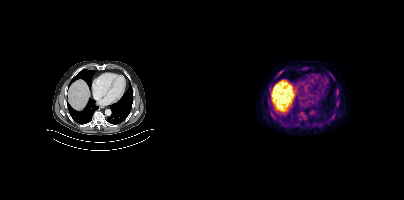
Coordinates are pixels of the whole 404×200 image, on the PET (right) panel. PSMA-avid tumor lesion bounding boxes (partial; 1 more focus not listed):
| # | x0 | y0 | x1 | y1 |
|---|---|---|---|---|
| 1 | 277 | 71 | 282 | 76 |
| 2 | 331 | 114 | 334 | 119 |
Small PSMA-avid foci (2 to 4 PET voxels across) near (center x, center y): (333, 78); (337, 90); (329, 72); (337, 104).
Paired axial CT (left) and PSMA PET (right), 18F tracer. Acquired on Siemens Biograph mCT Flow 20.